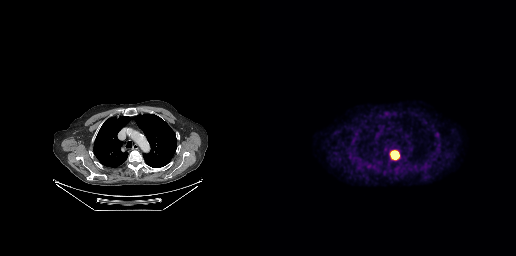
Coordinates are pixels of the whole 516×256 image, on the PET (right) panel. PSMA-avid tumor lesion bounding box (x1, y1, x2, y2): x1=391 y1=151 x2=398 y2=158.
modality: PSMA PET/CT | tracer: 18F-PSMA | view: axial